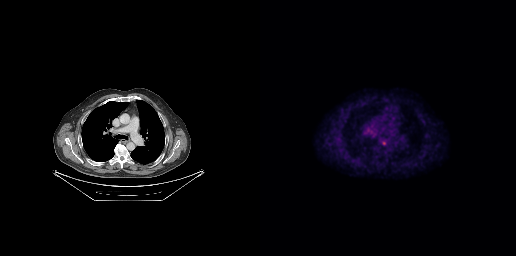
modality: PSMA PET/CT | tracer: [18F]PSMA-1007 | view: axial
Coordinates are pixels of the whole 516×256 image, on the PET (right) panel. Small PSMA-avid focus (2 to 4 PET voxels across) near (center x, center y): (383, 142).